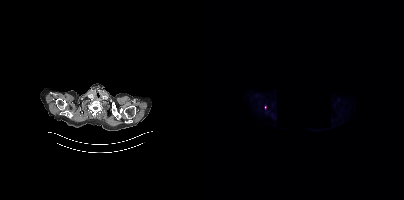
Coordinates are pixels of the whole 404×200 image, on the PET (right) panel. Small PSMA-avid focus (2 to 4 PET voxels across) near (center x, center y): (265, 107). Privacy masking, with the pixels inside a rectangle set to black. Paired axial CT (left) and PSMA PET (right), 18F tracer. Acquired on Siemens Biograph mCT Flow 20. PET matrix 200×200, 4.1 mm in-plane voxel size.